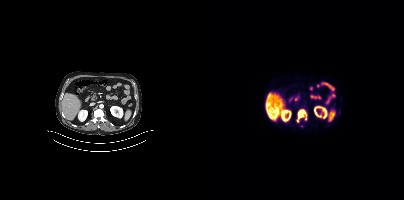
Findings: Coordinates are pixels of the whole 404×200 image, on the PET (right) panel. PSMA-avid tumor lesion bounding box (x1, y1, x2, y2): x1=296 y1=109 x2=307 y2=122.
Technique: Paired axial CT (left) and PSMA PET (right), 18F tracer. acquired on Siemens Biograph mCT Flow 20. slice 196 of 395.